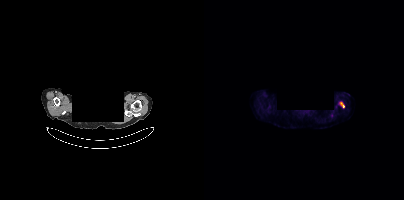
Findings: Coordinates are pixels of the whole 404×200 image, on the PET (right) panel. PSMA-avid tumor lesion bounding box (x0,y0,x1,y1): [340,102,344,107].
- the head region is masked for de-identification
- Two-panel axial: CT | PSMA PET, 18F tracer